Technique: Left: CT. Right: PSMA PET, same axial level, [68Ga]Ga-PSMA-11 tracer. acquired on GE Discovery 690.
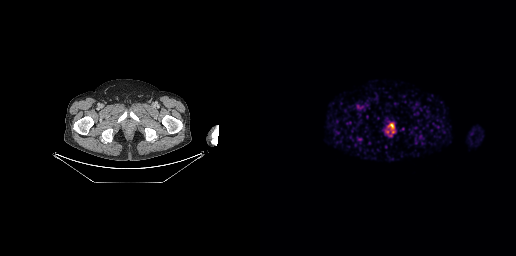
Findings: Coordinates are pixels of the whole 516×256 image, on the PET (right) panel. PSMA-avid tumor lesion bounding box (x0,y0,x1,y1): [390,124,394,129].